Technique: Paired axial CT (left) and PSMA PET (right), [18F]PSMA-1007 tracer. acquired on Siemens Biograph mCT Flow 20. PET matrix 200×200, 4.1 mm in-plane voxel size.
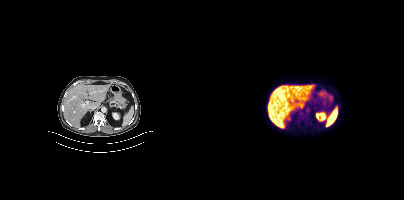
Findings: No PSMA-avid tumor lesions on this slice.